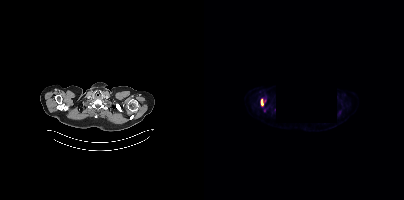
{"modality":"PSMA PET/CT","view":"axial","tracer":"18F-PSMA","image_size":[404,200],"boxes_on":"pet_panel","coord_format":"x0,y0,x1,y1","partial":true,"lesion_bboxes":[[260,98,265,106]],"redaction":"region blacked out before release"}